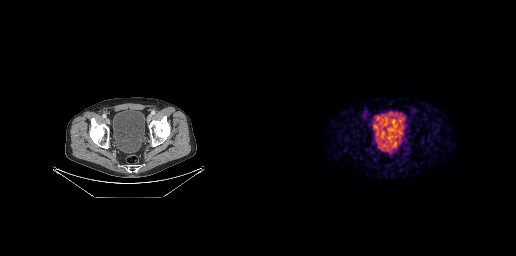
Findings: No tumor lesions annotated on this slice.
Technique: Paired axial CT (left) and PSMA PET (right), 68Ga-PSMA tracer. acquired on GE Discovery 690.